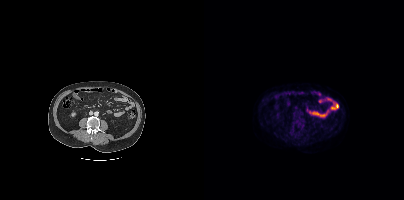
No tumor lesions annotated on this slice. Paired axial CT (left) and PSMA PET (right), [18F]PSMA-1007 tracer. Slice 169 of 431.